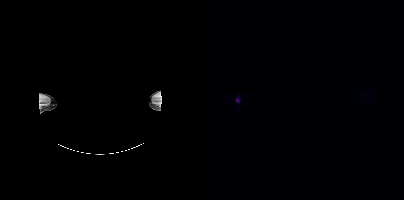
An anonymization step blacked out a rectangle over the head in this scan. Paired axial CT (left) and PSMA PET (right), 18F tracer. PET matrix 200×200, 4.1 mm in-plane voxel size. Coordinates are pixels of the whole 404×200 image, on the PET (right) panel. PSMA-avid tumor lesion bounding box (x0,y0,x1,y1): [235,95,240,103].